Technique: Left: CT. Right: PSMA PET, same axial level, [18F]PSMA-1007 tracer. acquired on GE Discovery 690. slice position z = -753 mm. PET matrix 256×256, 2.7 mm in-plane voxel size.
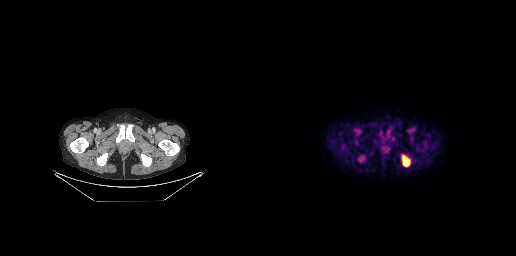
Findings: Coordinates are pixels of the whole 516×256 image, on the PET (right) panel. PSMA-avid tumor lesion bounding box (x0,y0,x1,y1): [402,156,409,166].